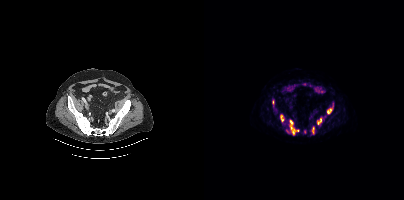
Coordinates are pixels of the whole 404×200 image, on the PET (right) panel. (showing 7 of 9 foci) PSMA-avid tumor lesion bounding boxes (x0,y0,x1,y1): [289,120,299,134] [327,105,333,113] [280,114,284,121] [317,119,321,124] [312,127,314,134] [272,100,274,104]. Small PSMA-avid focus (2 to 4 PET voxels across) near (center x, center y): (304, 131). Two-panel axial: CT | PSMA PET, 18F tracer. Acquired on Siemens Biograph mCT Flow 20. Slice 117 of 454.